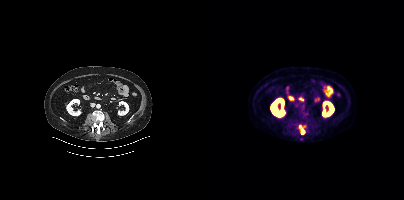
{"modality":"PSMA PET/CT","view":"axial","tracer":"18F","image_size":[404,200],"boxes_on":"pet_panel","coord_format":"x0,y0,x1,y1","lesion_bboxes":[[299,125,303,129]],"small_foci_centers":[[302,132]]}